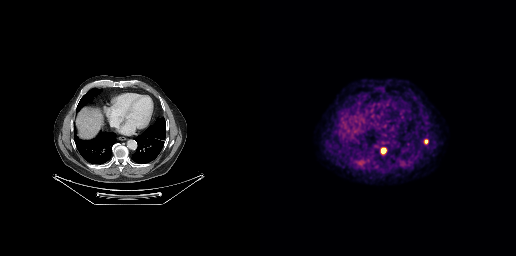
{"modality":"PSMA PET/CT","view":"axial","tracer":"18F-PSMA","image_size":[516,256],"boxes_on":"pet_panel","coord_format":"x0,y0,x1,y1","lesion_bboxes":[[382,148,385,152],[424,139,428,143]]}